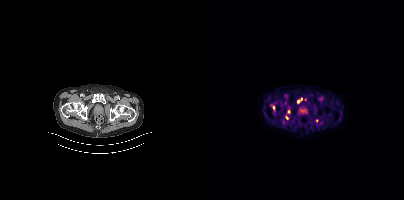
modality: PSMA PET/CT | tracer: 18F | view: axial
Coordinates are pixels of the whole 404×200 image, on the PET (right) panel. (showing 4 of 6 foci) Small PSMA-avid foci (2 to 4 PET voxels across) near (center x, center y): (298, 101) | (273, 107) | (287, 117) | (288, 111).